The face region was removed for patient privacy by blanking a rectangle over the head. Paired axial CT (left) and PSMA PET (right), [18F]PSMA-1007 tracer. Acquired on Siemens Biograph mCT Flow 20. Slice 371 of 389. PET matrix 200×200, 4.1 mm in-plane voxel size.
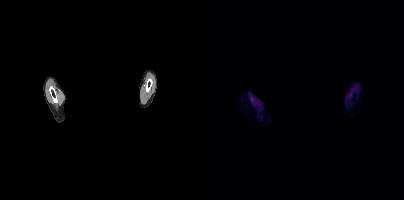
No PSMA-avid tumor lesions on this slice.